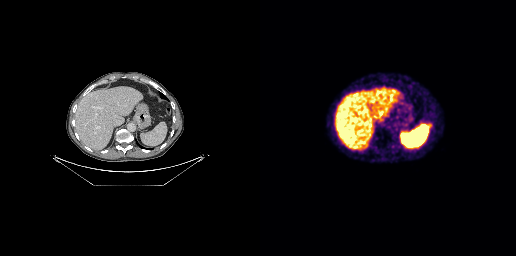
Left: CT. Right: PSMA PET, same axial level, 68Ga-PSMA tracer. Slice position z = -580 mm. Coordinates are pixels of the whole 516×256 image, on the PET (right) panel. PSMA-avid tumor lesion bounding box (x1, y1, x2, y2): x1=428 y1=123 x2=432 y2=126.